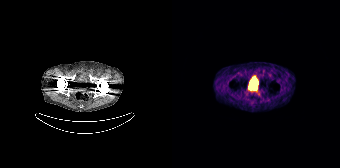
{"image_size":[340,168],"boxes_on":"pet_panel","coord_format":"x0,y0,x1,y1","psma_avid_lesions":false,"modality":"PSMA PET/CT","view":"axial","tracer":"[68Ga]Ga-PSMA-11"}